modality: PSMA PET/CT | tracer: 68Ga | view: axial | PET matrix: 200×200
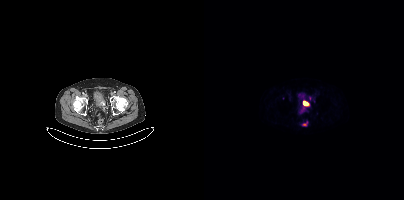
Coordinates are pixels of the whole 404×200 image, on the PET (right) panel. (showing 3 of 4 foci) PSMA-avid tumor lesion bounding boxes (x1, y1, x2, y2): x1=302 y1=122 x2=307 y2=126; x1=303 y1=102 x2=308 y2=106; x1=301 y1=107 x2=304 y2=111.